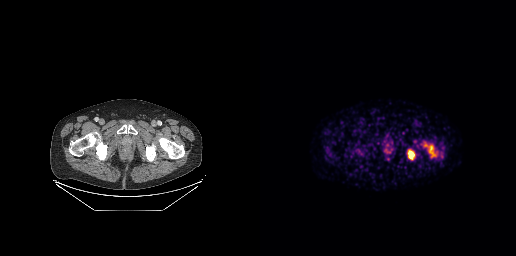
{"modality":"PSMA PET/CT","view":"axial","tracer":"[68Ga]Ga-PSMA-11","image_size":[516,256],"boxes_on":"pet_panel","coord_format":"x0,y0,x1,y1","lesion_bboxes":[[408,150,414,159],[429,146,434,155]]}